Left: CT. Right: PSMA PET, same axial level, [18F]PSMA-1007 tracer. Slice position z = -754 mm. PET matrix 200×200, 4.1 mm in-plane voxel size.
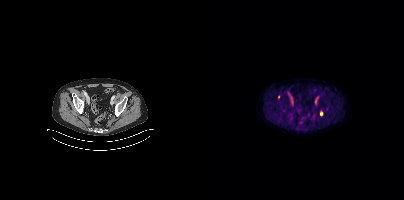
Coordinates are pixels of the whole 404×200 image, on the PET (right) panel. Small PSMA-avid foci (2 to 4 PET voxels across) near (center x, center y): (321, 113); (278, 96).